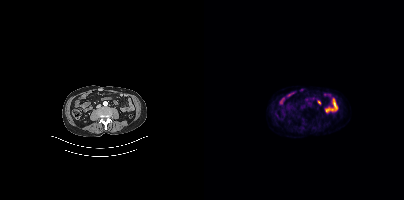
Left: CT. Right: PSMA PET, same axial level, [18F]PSMA-1007 tracer. Acquired on Siemens Biograph mCT Flow 20. No PSMA-avid tumor lesions on this slice.